Paired axial CT (left) and PSMA PET (right), 18F tracer. Acquired on Siemens Biograph 64-4R TruePoint. Slice position z = -1105 mm.
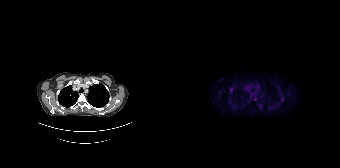
Coordinates are pixels of the whole 340×168 image, on the PET (right) panel. Small PSMA-avid foci (2 to 4 PET voxels across) near (center x, center y): (231, 89); (255, 99); (282, 99).